Left: CT. Right: PSMA PET, same axial level, 18F tracer. Acquired on Siemens Biograph mCT Flow 20. Slice position z = -1224 mm. PET matrix 200×200, 4.1 mm in-plane voxel size.
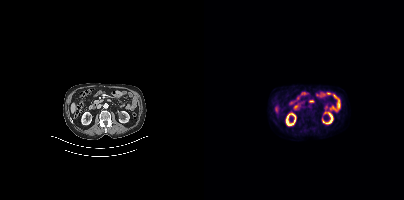
This slice has no annotated PSMA-avid lesion.